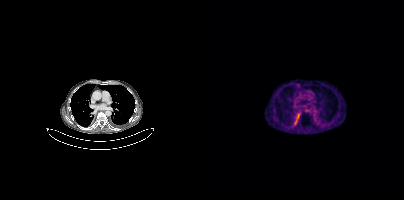
Left: CT. Right: PSMA PET, same axial level, 68Ga tracer. PET matrix 200×200, 4.1 mm in-plane voxel size. Coordinates are pixels of the whole 404×200 image, on the PET (right) panel. PSMA-avid tumor lesion bounding box (x0, y0)-(x1, y1): (305, 108)-(309, 112).